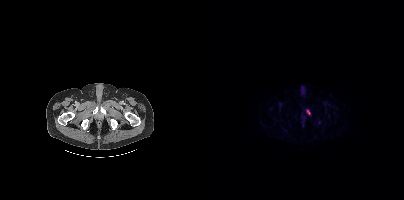
Two-panel axial: CT | PSMA PET, 18F-PSMA tracer. Acquired on Siemens Biograph mCT Flow 20. PET matrix 200×200, 4.1 mm in-plane voxel size. Coordinates are pixels of the whole 404×200 image, on the PET (right) panel. PSMA-avid tumor lesion bounding box (x0, y0)-(x1, y1): (307, 110)-(310, 114).